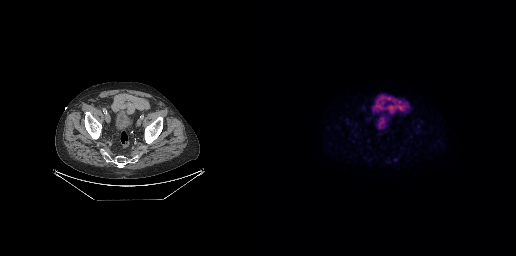
Coordinates are pixels of the whole 516×256 image, on the PET (right) panel. Small PSMA-avid focus (2 to 4 PET voxels across) near (center x, center y): (404, 110).